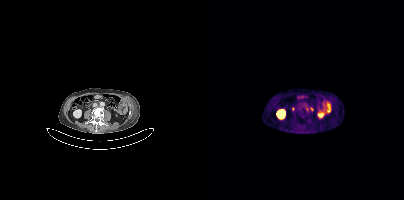
Findings: Only PSMA-avid lesion pieces thinner than 2 PET voxels on this slice (not listed).
Technique: Paired axial CT (left) and PSMA PET (right), [68Ga]Ga-PSMA-11 tracer. acquired on Siemens Biograph mCT Flow 20. PET matrix 200×200, 4.1 mm in-plane voxel size.